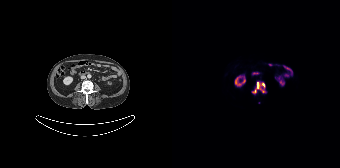
Paired axial CT (left) and PSMA PET (right), 18F-PSMA tracer. Acquired on Siemens Biograph 64-4R TruePoint. Coordinates are pixels of the whole 340×168 image, on the PET (right) panel. (showing 1 of 2 foci) PSMA-avid tumor lesion bounding box (x0, y0)-(x1, y1): (252, 81)-(266, 94).